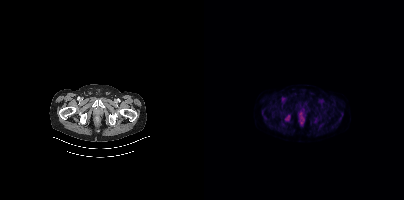
Left: CT. Right: PSMA PET, same axial level, [18F]PSMA-1007 tracer. Slice position z = -105 mm. PET matrix 200×200, 4.1 mm in-plane voxel size. Only PSMA-avid lesion pieces thinner than 2 PET voxels on this slice (not listed).